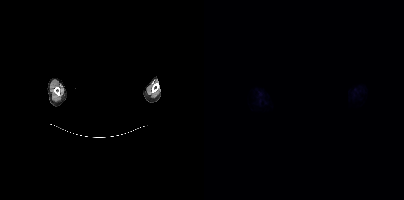
Head region blanked for anonymization (face removed).
This slice has no annotated PSMA-avid lesion.